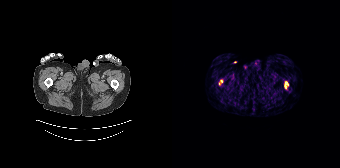
{"modality":"PSMA PET/CT","view":"axial","tracer":"[68Ga]Ga-PSMA-11","image_size":[340,168],"boxes_on":"pet_panel","coord_format":"x0,y0,x1,y1","lesion_bboxes":[[285,82,288,88]],"small_foci_centers":[[221,81]]}